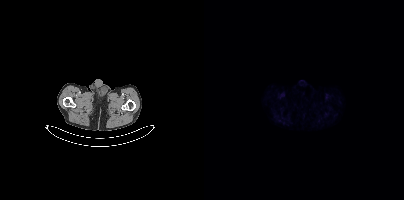
No tumor lesions annotated on this slice.